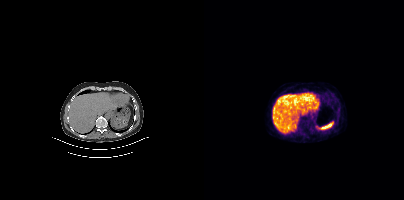
No tumor lesions annotated on this slice.